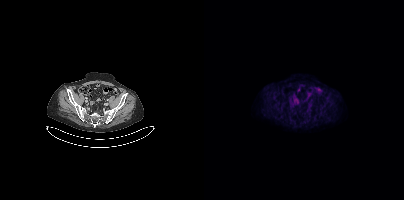
No tumor lesions annotated on this slice.
modality: PSMA PET/CT | tracer: [18F]PSMA-1007 | view: axial